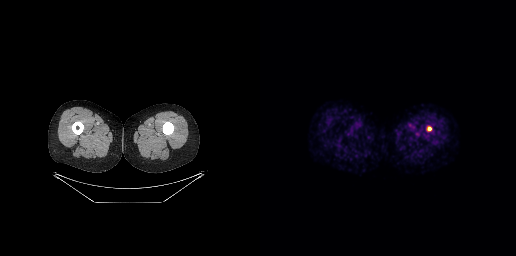
Paired axial CT (left) and PSMA PET (right), 68Ga-PSMA tracer. Acquired on GE Discovery 690. Slice position z = -1094 mm. Coordinates are pixels of the whole 516×256 image, on the PET (right) panel. Small PSMA-avid focus (2 to 4 PET voxels across) near (center x, center y): (429, 128).